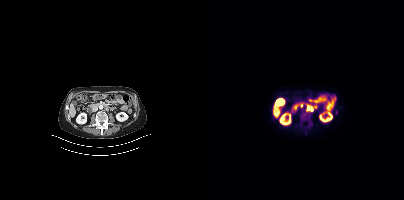
Coordinates are pixels of the whole 404×200 image, on the PET (right) panel. PSMA-avid tumor lesion bounding box (x0,y0,x1,y1): [308,107,312,110].